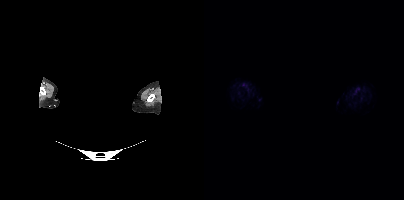
Technique: Left: CT. Right: PSMA PET, same axial level, 18F tracer. slice 420 of 435. PET matrix 200×200, 4.1 mm in-plane voxel size.
Note: Privacy masking over the head, with the pixels inside a rectangle set to black.
Findings: No PSMA-avid tumor lesions on this slice.